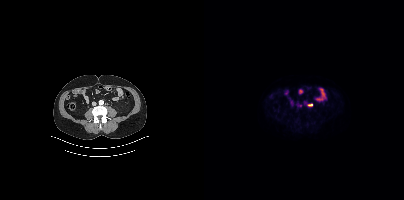
Coordinates are pixels of the whole 404×200 image, on the PET (right) panel. PSMA-avid tumor lesion bounding box (x0,y0,x1,y1): [308,104,312,106]. Small PSMA-avid focus (2 to 4 PET voxels across) near (center x, center y): (300, 105).